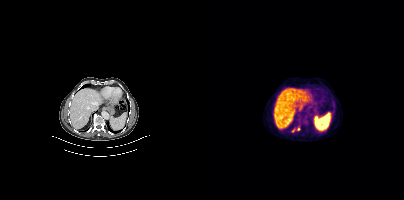
Coordinates are pixels of the whole 404×200 image, on the PET (right) panel. Small PSMA-avid foci (2 to 4 PET voxels across) near (center x, center y): (293, 130); (298, 128). Left: CT. Right: PSMA PET, same axial level, 18F-PSMA tracer. Slice position z = 318 mm. PET matrix 200×200, 4.1 mm in-plane voxel size.